modality: PSMA PET/CT | tracer: 18F-PSMA | view: axial | PET matrix: 200×200
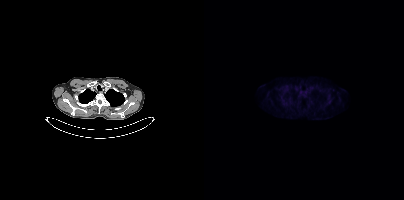
This slice has no annotated PSMA-avid lesion.